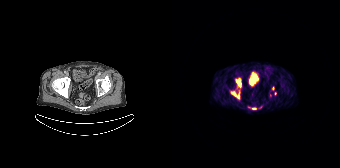
{"modality":"PSMA PET/CT","view":"axial","tracer":"68Ga-PSMA","image_size":[340,168],"boxes_on":"pet_panel","coord_format":"x0,y0,x1,y1","lesion_bboxes":[[236,78,241,87],[231,92,239,98],[251,107,256,109]],"small_foci_centers":[[273,88],[275,93]]}